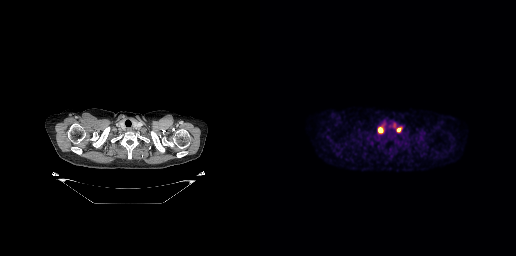
{"image_size":[516,256],"boxes_on":"pet_panel","coord_format":"x0,y0,x1,y1","lesion_bboxes":[[378,127,383,132],[397,127,401,132]],"modality":"PSMA PET/CT","view":"axial","tracer":"18F"}